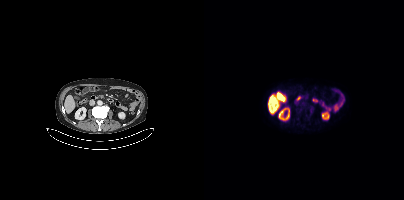
Negative for PSMA-avid disease on this slice.